Two-panel axial: CT | PSMA PET, 18F-PSMA tracer. Acquired on Siemens Biograph mCT Flow 20. Slice 39 of 421. PET matrix 200×200, 4.1 mm in-plane voxel size.
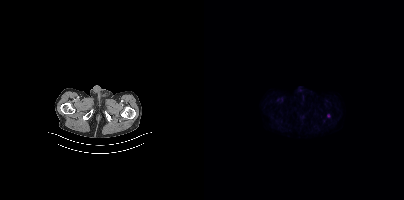
Coordinates are pixels of the whole 404×200 image, on the PET (right) panel. Small PSMA-avid focus (2 to 4 PET voxels across) near (center x, center y): (328, 115).